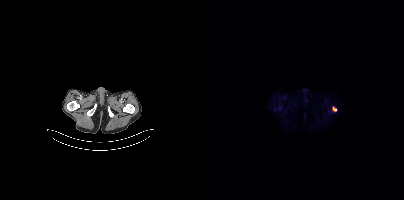
Coordinates are pixels of the whole 404×200 image, on the PET (right) panel. PSMA-avid tumor lesion bounding box (x0,y0,x1,y1): [333,107,336,111]. Left: CT. Right: PSMA PET, same axial level, 18F tracer. Slice position z = -64 mm.